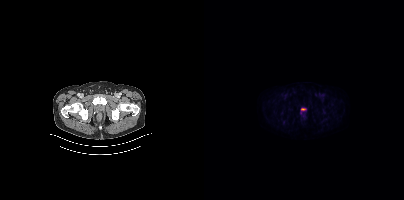
Technique: Two-panel axial: CT | PSMA PET, 18F-PSMA tracer.
Findings: Coordinates are pixels of the whole 404×200 image, on the PET (right) panel. Small PSMA-avid focus (2 to 4 PET voxels across) near (center x, center y): (301, 113).